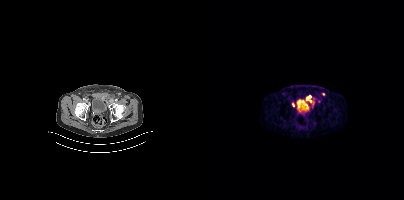
Coordinates are pixels of the whole 404×200 image, on the PET (right) panel. PSMA-avid tumor lesion bounding boxes (partial; 1 more focus not listed):
| # | x0 | y0 | x1 | y1 |
|---|---|---|---|---|
| 1 | 306 | 96 | 311 | 102 |
Small PSMA-avid foci (2 to 4 PET voxels across) near (center x, center y): (293, 104); (323, 93).
Left: CT. Right: PSMA PET, same axial level, 68Ga-PSMA tracer. Acquired on Siemens Biograph mCT Flow 20. Slice 66 of 373.